- Left: CT. Right: PSMA PET, same axial level, 18F-PSMA tracer
- acquired on Siemens Biograph mCT Flow 20
- PET matrix 200×200, 4.1 mm in-plane voxel size
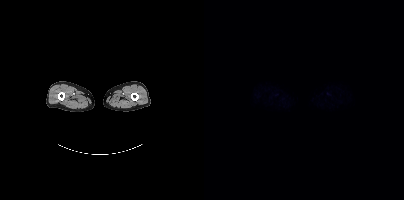
Findings: Negative for PSMA-avid disease on this slice.